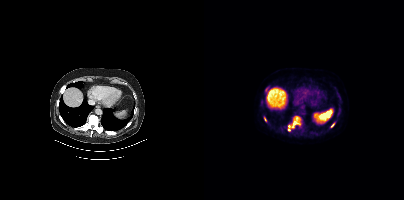
{"modality":"PSMA PET/CT","view":"axial","tracer":"18F-PSMA","image_size":[404,200],"boxes_on":"pet_panel","coord_format":"x0,y0,x1,y1","lesion_bboxes":[[287,116,301,131],[265,86,270,90],[331,123,334,127],[264,117,266,121]]}